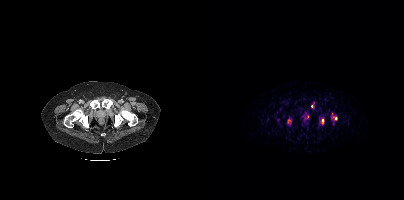
Paired axial CT (left) and PSMA PET (right), [68Ga]Ga-PSMA-11 tracer. Coordinates are pixels of the whole 404×200 image, on the PET (right) panel. (showing 3 of 4 foci) PSMA-avid tumor lesion bounding box (x0,y0,x1,y1): [320,118,324,124]. Small PSMA-avid foci (2 to 4 PET voxels across) near (center x, center y): (335, 118), (311, 106).